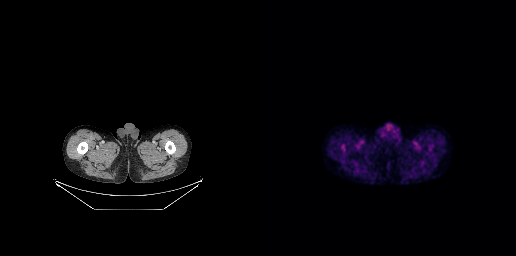
This slice has no annotated PSMA-avid lesion.